Left: CT. Right: PSMA PET, same axial level, 18F tracer. Acquired on Siemens Biograph mCT Flow 20.
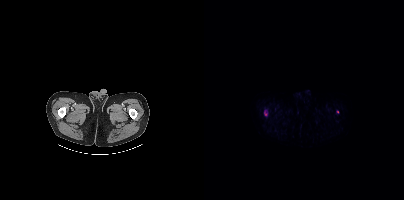
Coordinates are pixels of the whole 404×200 image, on the PET (right) panel. PSMA-avid tumor lesion bounding boxes:
| # | x0 | y0 | x1 | y1 |
|---|---|---|---|---|
| 1 | 264 | 110 | 267 | 115 |
Small PSMA-avid focus (2 to 4 PET voxels across) near (center x, center y): (337, 111).